Paired axial CT (left) and PSMA PET (right), [18F]PSMA-1007 tracer. Slice position z = -174 mm. PET matrix 256×256, 2.7 mm in-plane voxel size.
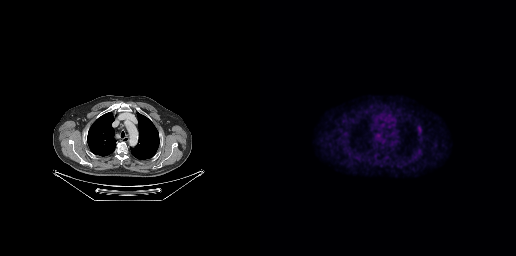
Coordinates are pixels of the whole 516×256 image, on the PET (right) panel. PSMA-avid tumor lesion bounding boxes:
| # | x0 | y0 | x1 | y1 |
|---|---|---|---|---|
| 1 | 418 | 126 | 421 | 132 |